Two-panel axial: CT | PSMA PET, 68Ga-PSMA tracer.
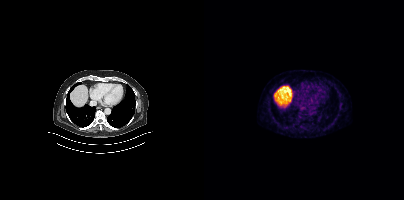
Coordinates are pixels of the whole 404×200 image, on the PET (right) panel. Small PSMA-avid focus (2 to 4 PET voxels across) near (center x, center y): (340, 105).